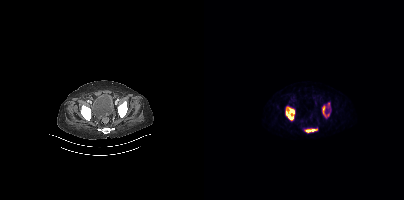
- Paired axial CT (left) and PSMA PET (right), 68Ga tracer
Findings: This slice has no annotated PSMA-avid lesion.